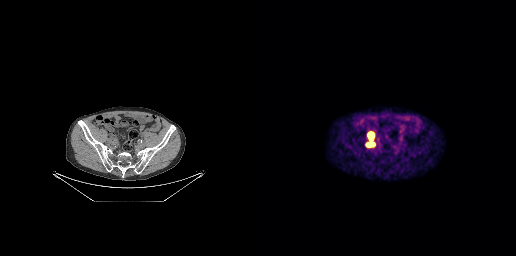
modality: PSMA PET/CT | tracer: 68Ga-PSMA | view: axial
Coordinates are pixels of the whole 516×256 image, on the PET (right) panel. PSMA-avid tumor lesion bounding boxes (x0,y0,x1,y1): [366,142,374,146] [369,133,373,139].